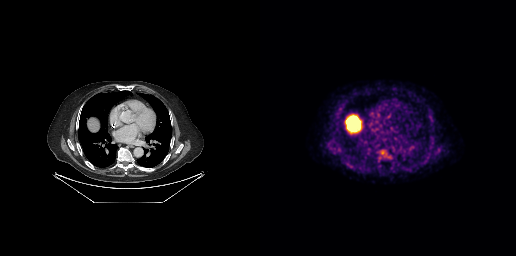
Findings: No tumor lesions annotated on this slice.
Technique: Two-panel axial: CT | PSMA PET, [18F]PSMA-1007 tracer. acquired on GE Discovery 690. PET matrix 256×256, 2.7 mm in-plane voxel size.